Two-panel axial: CT | PSMA PET, [68Ga]Ga-PSMA-11 tracer. Acquired on GE Discovery 690.
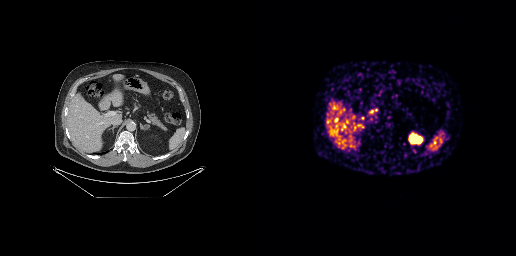
Coordinates are pixels of the whole 516×256 image, on the PET (right) panel. PSMA-avid tumor lesion bounding box (x0,y0,x1,y1): [369,110,373,113].